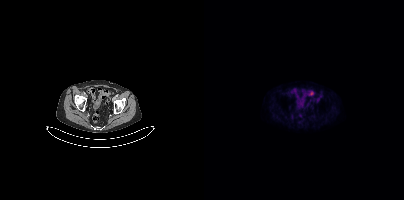
No PSMA-avid tumor lesions on this slice.